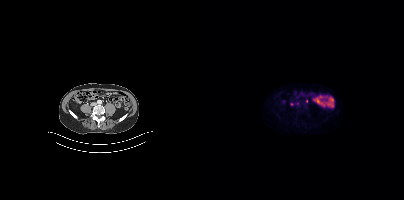
modality: PSMA PET/CT | tracer: 18F-PSMA | view: axial | PET matrix: 200×200
Coordinates are pixels of the whole 404×200 image, on the PET (right) panel. Small PSMA-avid foci (2 to 4 PET voxels across) near (center x, center y): (291, 104); (306, 100).